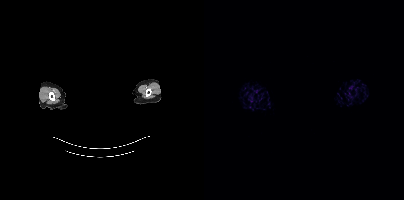
{"image_size":[404,200],"boxes_on":"pet_panel","coord_format":"x0,y0,x1,y1","psma_avid_lesions":false,"de-identification":"face masked with black rectangle","modality":"PSMA PET/CT","view":"axial","tracer":"[68Ga]Ga-PSMA-11"}